Left: CT. Right: PSMA PET, same axial level, [18F]PSMA-1007 tracer. Acquired on Siemens Biograph mCT Flow 20.
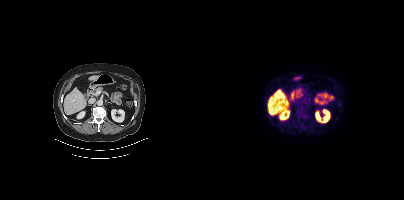
Coordinates are pixels of the whole 404×200 image, on the PET (right) panel. PSMA-avid tumor lesion bounding boxes:
| # | x0 | y0 | x1 | y1 |
|---|---|---|---|---|
| 1 | 296 | 108 | 306 | 116 |
| 2 | 300 | 124 | 305 | 128 |
Small PSMA-avid focus (2 to 4 PET voxels across) near (center x, center y): (339, 103).